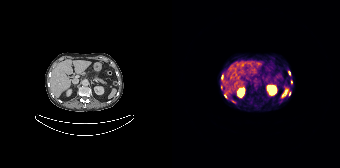
Two-panel axial: CT | PSMA PET, [68Ga]Ga-PSMA-11 tracer. Slice position z = -578 mm. PET matrix 168×168, 4.1 mm in-plane voxel size. Coordinates are pixels of the whole 340×168 image, on the PET (right) panel. (showing 6 of 8 foci) PSMA-avid tumor lesion bounding box (x0,y0,x1,y1): [221,76,222,80]. Small PSMA-avid foci (2 to 4 PET voxels across) near (center x, center y): (289, 72), (221, 86), (289, 93), (291, 81), (225, 96).